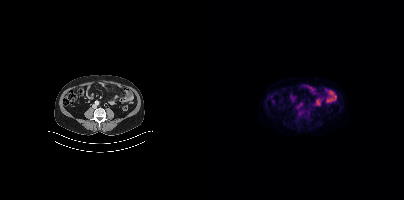
{"image_size":[404,200],"boxes_on":"pet_panel","coord_format":"x0,y0,x1,y1","psma_avid_lesions":false,"modality":"PSMA PET/CT","view":"axial","tracer":"18F-PSMA"}